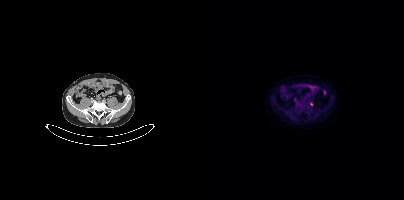
Findings: Coordinates are pixels of the whole 404×200 image, on the PET (right) panel. Small PSMA-avid focus (2 to 4 PET voxels across) near (center x, center y): (311, 103).
- Left: CT. Right: PSMA PET, same axial level, 18F tracer
- slice 118 of 393
- PET matrix 200×200, 4.1 mm in-plane voxel size